Left: CT. Right: PSMA PET, same axial level, [18F]PSMA-1007 tracer. Slice 77 of 367. PET matrix 200×200, 4.1 mm in-plane voxel size.
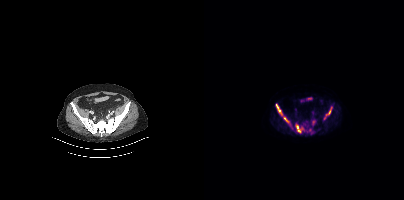
Coordinates are pixels of the whole 404×200 image, on the PET (right) panel. PSMA-avid tumor lesion bounding boxes:
| # | x0 | y0 | x1 | y1 |
|---|---|---|---|---|
| 1 | 276 | 104 | 281 | 113 |
| 2 | 296 | 125 | 300 | 132 |
| 3 | 325 | 110 | 330 | 117 |
| 4 | 284 | 117 | 287 | 121 |